Left: CT. Right: PSMA PET, same axial level, [68Ga]Ga-PSMA-11 tracer. PET matrix 168×168, 4.1 mm in-plane voxel size.
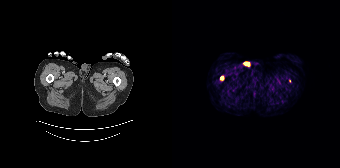
Coordinates are pixels of the whole 340×168 image, on the PET (right) panel. Small PSMA-avid foci (2 to 4 PET voxels across) near (center x, center y): (221, 77); (289, 80).